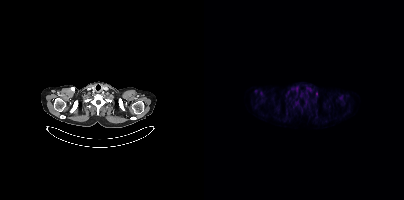
Coordinates are pixels of the whole 404×200 image, on the PET (right) panel. PSMA-avid tumor lesion bounding box (x0,y0,x1,y1): [316,92,317,96].
modality: PSMA PET/CT | tracer: [18F]PSMA-1007 | view: axial